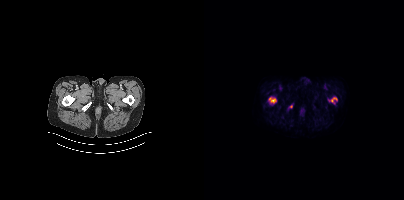
Coordinates are pixels of the whole 404×200 image, on the PET (right) panel. PSMA-avid tumor lesion bounding boxes (x0,y0,x1,y1): [331,97,337,101], [269,98,275,102]. Small PSMA-avid focus (2 to 4 PET voxels across) near (center x, center y): (291, 106).
modality: PSMA PET/CT | tracer: 18F-PSMA | view: axial